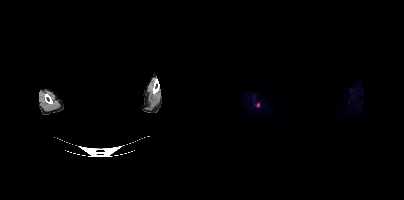
Left: CT. Right: PSMA PET, same axial level, 18F-PSMA tracer. PET matrix 200×200, 4.1 mm in-plane voxel size. De-identified by setting a box covering the face to black before release.
Coordinates are pixels of the whole 404×200 image, on the PET (right) panel. PSMA-avid tumor lesion bounding boxes:
| # | x0 | y0 | x1 | y1 |
|---|---|---|---|---|
| 1 | 255 | 102 | 259 | 107 |